modality: PSMA PET/CT | tracer: 18F | view: axial | PET matrix: 200×200
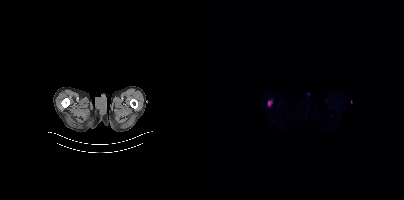
Coordinates are pixels of the whole 404×200 image, on the PET (right) panel. PSMA-avid tumor lesion bounding box (x0, y0)-(x1, y1): (268, 101)-(272, 106).